deidentification: rectangular block over head set to black | modality: PSMA PET/CT | tracer: [18F]PSMA-1007 | view: axial | PET matrix: 200×200
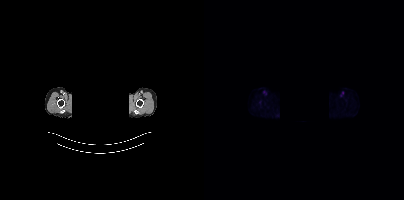
This slice has no annotated PSMA-avid lesion.